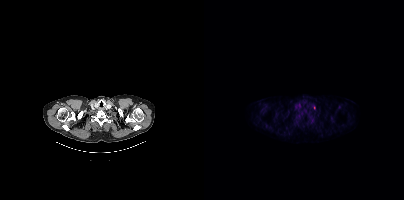
modality: PSMA PET/CT | tracer: 18F-PSMA | view: axial
Only PSMA-avid lesion pieces thinner than 2 PET voxels on this slice (not listed).